modality: PSMA PET/CT | tracer: 18F-PSMA | view: axial
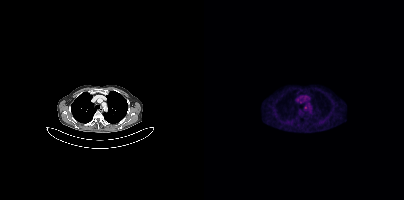
Coordinates are pixels of the whole 404×200 image, on the PET (right) panel. Small PSMA-avid focus (2 to 4 PET voxels across) near (center x, center y): (305, 107).